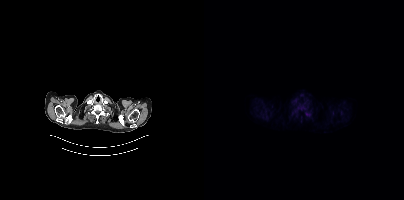
{"image_size":[404,200],"boxes_on":"pet_panel","coord_format":"x0,y0,x1,y1","psma_avid_lesions":false,"modality":"PSMA PET/CT","view":"axial","tracer":"18F-PSMA"}